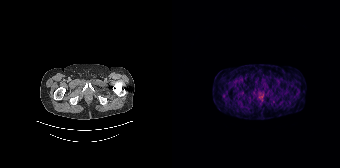
No PSMA-avid tumor lesions on this slice. Two-panel axial: CT | PSMA PET, 68Ga tracer. Acquired on Siemens Biograph 64-4R TruePoint.